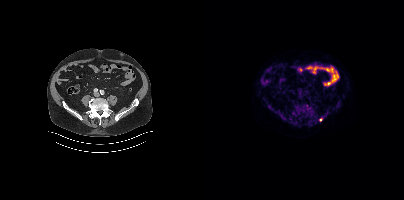
modality: PSMA PET/CT | tracer: [18F]PSMA-1007 | view: axial | PET matrix: 200×200
Coordinates are pixels of the whole 404×200 image, on the PET (right) panel. Small PSMA-avid focus (2 to 4 PET voxels across) near (center x, center y): (320, 119).